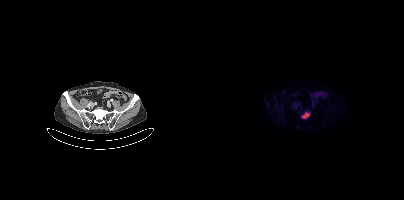
modality: PSMA PET/CT | tracer: 18F | view: axial
Coordinates are pixels of the whole 404×200 image, on the PET (right) panel. PSMA-avid tumor lesion bounding box (x0,y0,x1,y1): [301,112,309,118].